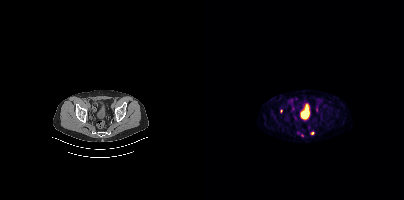
Two-panel axial: CT | PSMA PET, 68Ga-PSMA tracer. Slice position z = -1003 mm. PET matrix 200×200, 4.1 mm in-plane voxel size. Coordinates are pixels of the whole 404×200 image, on the PET (right) panel. (showing 1 of 3 foci) Small PSMA-avid focus (2 to 4 PET voxels across) near (center x, center y): (312, 133).